Two-panel axial: CT | PSMA PET, [18F]PSMA-1007 tracer. Slice position z = -425 mm.
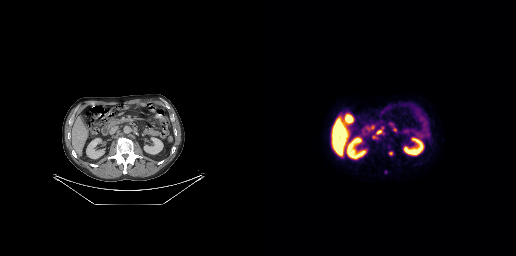
Coordinates are pixels of the whole 516×256 image, on the PET (right) panel. PSMA-avid tumor lesion bounding boxes (x0,y0,x1,y1): [376,127,383,134], [372,135,377,138]. Small PSMA-avid foci (2 to 4 PET voxels across) near (center x, center y): (390, 153), (395, 129).